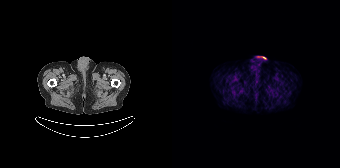
Negative for PSMA-avid disease on this slice.
modality: PSMA PET/CT | tracer: 68Ga | view: axial